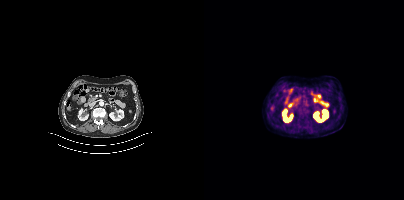
- Paired axial CT (left) and PSMA PET (right), [18F]PSMA-1007 tracer
- acquired on Siemens Biograph mCT Flow 20
Findings: Negative for PSMA-avid disease on this slice.